modality: PSMA PET/CT | tracer: [18F]PSMA-1007 | view: axial
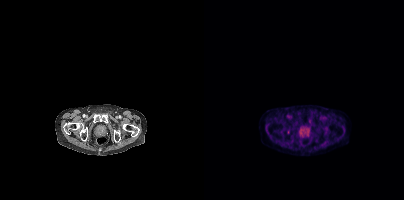
Coordinates are pixels of the whole 404×200 image, on the PET (right) panel. (showing 3 of 4 foci) Small PSMA-avid foci (2 to 4 PET voxels across) near (center x, center y): (288, 131) (303, 135) (307, 135).